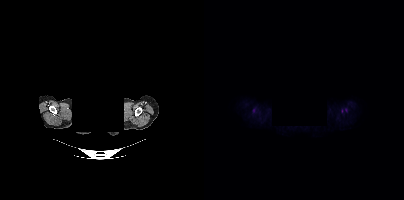
Coordinates are pixels of the whole 404×200 image, on the PET (right) panel. (showing 1 of 2 foci) Small PSMA-avid focus (2 to 4 PET voxels across) near (center x, center y): (254, 110). Two-panel axial: CT | PSMA PET, [18F]PSMA-1007 tracer. Slice position z = -796 mm. Facial anatomy redacted by setting a rectangular region of the head to black.